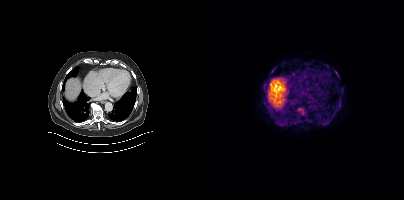
Coordinates are pixels of the whole 404×200 image, on the PET (right) panel. PSMA-avid tumor lesion bounding boxes:
| # | x0 | y0 | x1 | y1 |
|---|---|---|---|---|
| 1 | 322 | 119 | 329 | 125 |
| 2 | 298 | 108 | 303 | 113 |
Small PSMA-avid foci (2 to 4 PET voxels across) near (center x, center y): (327, 65); (336, 72); (338, 108); (341, 94).
Two-panel axial: CT | PSMA PET, [18F]PSMA-1007 tracer. Acquired on Siemens Biograph mCT Flow 20. Slice position z = -438 mm. PET matrix 200×200, 4.1 mm in-plane voxel size.